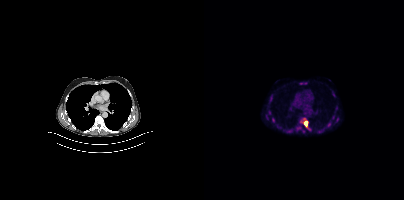
Coordinates are pixels of the whole 404×200 image, on the PET (right) panel. (showing 6 of 8 foci) PSMA-avid tumor lesion bounding boxes (x0, y0)-(x1, y1): (304, 120)-(308, 126); (299, 82)-(307, 84); (270, 96)-(272, 101). Small PSMA-avid foci (2 to 4 PET voxels across) near (center x, center y): (337, 119); (273, 120); (333, 117).
modality: PSMA PET/CT | tracer: [18F]PSMA-1007 | view: axial